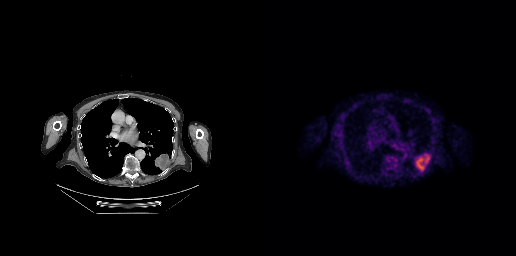
Technique: Paired axial CT (left) and PSMA PET (right), 18F-PSMA tracer. slice position z = -296 mm. PET matrix 256×256, 2.7 mm in-plane voxel size.
Findings: Coordinates are pixels of the whole 516×256 image, on the PET (right) panel. PSMA-avid tumor lesion bounding box (x0,y0,x1,y1): [415,153,430,171].